modality: PSMA PET/CT | tracer: [18F]PSMA-1007 | view: axial
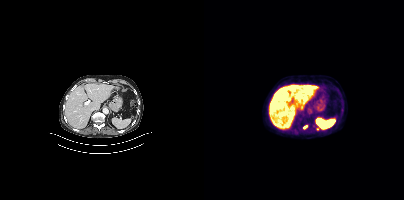
Coordinates are pixels of the whole 404×200 image, on the PET (right) panel. Small PSMA-avid foci (2 to 4 PET voxels across) near (center x, center y): (305, 127) (318, 128).